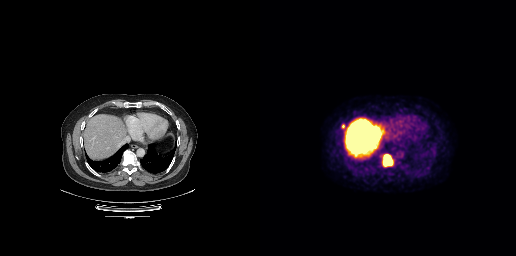
Coordinates are pixels of the whole 516×256 image, on the PET (right) panel. PSMA-avid tumor lesion bounding boxes (x0, y0)-(x1, y1): (382, 154)-(393, 166); (341, 124)-(345, 128).